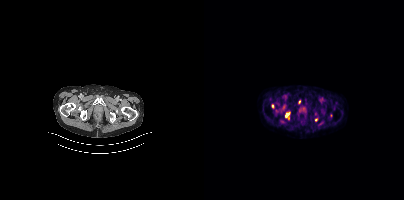
Findings: Coordinates are pixels of the whole 404×200 image, on the PET (right) panel. (showing 3 of 4 foci) PSMA-avid tumor lesion bounding box (x0,y0,x1,y1): [285,112,289,117]. Small PSMA-avid foci (2 to 4 PET voxels across) near (center x, center y): (272, 106) (315, 119).
Technique: Paired axial CT (left) and PSMA PET (right), [18F]PSMA-1007 tracer. acquired on Siemens Biograph mCT Flow 20. PET matrix 200×200, 4.1 mm in-plane voxel size.